Left: CT. Right: PSMA PET, same axial level, 18F tracer. Slice position z = -1512 mm. PET matrix 200×200, 4.1 mm in-plane voxel size.
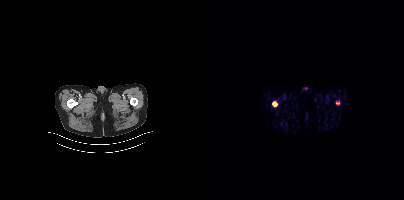
Coordinates are pixels of the whole 404×200 image, on the PET (right) panel. PSMA-avid tumor lesion bounding box (x0, y0)-(x1, y1): (272, 101)-(277, 106). Small PSMA-avid focus (2 to 4 PET voxels across) near (center x, center y): (337, 103).